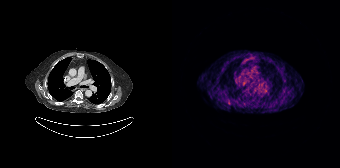
{"modality":"PSMA PET/CT","view":"axial","tracer":"[68Ga]Ga-PSMA-11","image_size":[340,168],"boxes_on":"pet_panel","coord_format":"x0,y0,x1,y1","psma_avid_lesions":false}